- Paired axial CT (left) and PSMA PET (right), [18F]PSMA-1007 tracer
- acquired on Siemens Biograph mCT Flow 20
- PET matrix 200×200, 4.1 mm in-plane voxel size
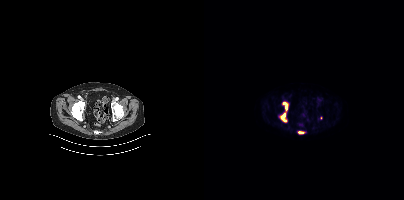
Findings: Coordinates are pixels of the whole 404×200 image, on the PET (right) panel. (showing 3 of 4 foci) PSMA-avid tumor lesion bounding boxes (x1, y1, x2, y2): x1=281 y1=113 x2=286 y2=121; x1=283 y1=102 x2=287 y2=110; x1=298 y1=131 x2=304 y2=133.